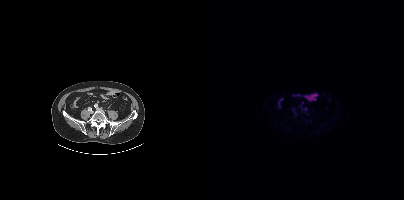
Two-panel axial: CT | PSMA PET, 18F-PSMA tracer. Slice 113 of 423. Only PSMA-avid lesion pieces thinner than 2 PET voxels on this slice (not listed).